- Two-panel axial: CT | PSMA PET, 18F-PSMA tracer
- acquired on Siemens Biograph mCT Flow 20
- PET matrix 200×200, 4.1 mm in-plane voxel size
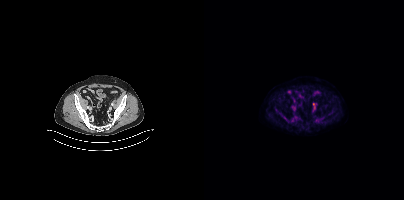
Findings: Coordinates are pixels of the whole 404×200 image, on the PET (right) panel. (showing 2 of 3 foci) PSMA-avid tumor lesion bounding boxes (x1, y1, x2, y2): x1=281 y1=115 x2=291 y2=121 / x1=321 y1=115 x2=325 y2=119.